- Left: CT. Right: PSMA PET, same axial level, [18F]PSMA-1007 tracer
- PET matrix 200×200, 4.1 mm in-plane voxel size
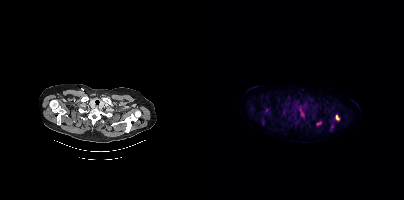
Findings: Coordinates are pixels of the whole 404×200 image, on the PET (right) panel. (showing 3 of 4 foci) PSMA-avid tumor lesion bounding boxes (x1, y1, x2, y2): x1=299 y1=108 x2=304 y2=117 / x1=335 y1=115 x2=339 y2=120 / x1=317 y1=122 x2=321 y2=125.